Paired axial CT (left) and PSMA PET (right), 18F tracer. PET matrix 200×200, 4.1 mm in-plane voxel size.
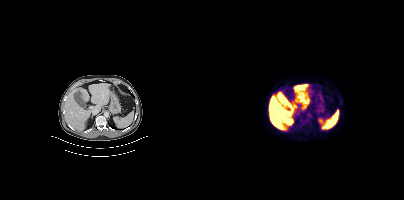
This slice has no annotated PSMA-avid lesion.